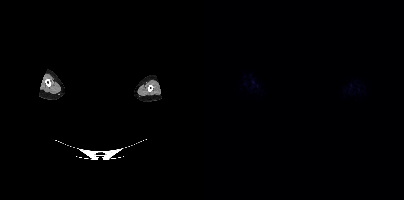
No PSMA-avid tumor lesions on this slice. A rectangle over the head was blacked out to remove identifiable facial features. Paired axial CT (left) and PSMA PET (right), 18F tracer.